Two-panel axial: CT | PSMA PET, [18F]PSMA-1007 tracer.
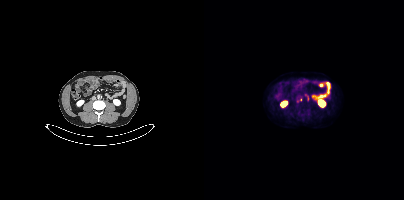
Coordinates are pixels of the whole 404×200 image, on the PET (right) panel. (showing 1 of 2 foci) PSMA-avid tumor lesion bounding box (x0,y0,x1,y1): [306,96,309,100].